Two-panel axial: CT | PSMA PET, [68Ga]Ga-PSMA-11 tracer. Slice position z = -1304 mm.
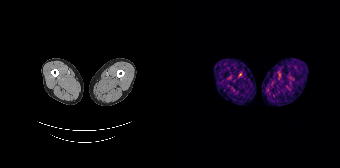
No PSMA-avid tumor lesions on this slice.